- Two-panel axial: CT | PSMA PET, 18F tracer
- acquired on Siemens Biograph mCT Flow 20
- PET matrix 200×200, 4.1 mm in-plane voxel size
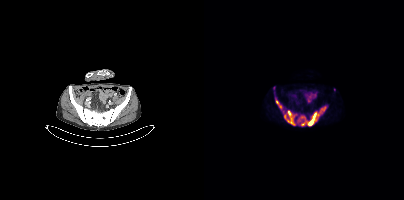
Findings: Coordinates are pixels of the whole 404×200 image, on the PET (right) panel. (showing 1 of 3 foci) PSMA-avid tumor lesion bounding box (x0,y0,x1,y1): [275,97,326,126].